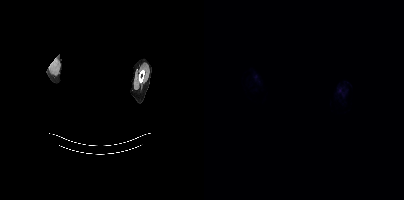
Technique: Paired axial CT (left) and PSMA PET (right), [18F]PSMA-1007 tracer. acquired on Siemens Biograph mCT Flow 20. PET matrix 200×200, 4.1 mm in-plane voxel size.
Note: Head region blanked for anonymization (face removed).
Findings: Negative for PSMA-avid disease on this slice.